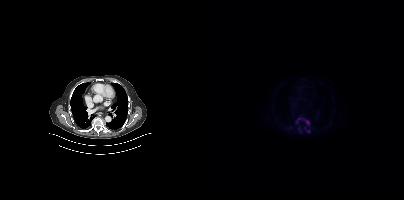
modality: PSMA PET/CT | tracer: [18F]PSMA-1007 | view: axial | PET matrix: 200×200
Coordinates are pixels of the whole 404×200 image, on the PET (right) panel. PSMA-avid tumor lesion bounding boxes (x0, y0)-(x1, y1): (304, 119)-(309, 125); (304, 127)-(310, 132); (295, 120)-(299, 124). Small PSMA-avid focus (2 to 4 PET voxels across) near (center x, center y): (299, 128).